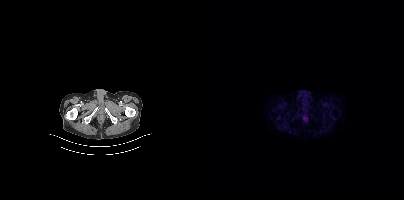
No tumor lesions annotated on this slice.